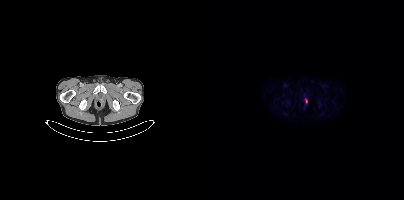
Findings: Coordinates are pixels of the whole 404×200 image, on the PET (right) panel. PSMA-avid tumor lesion bounding box (x0,y0,x1,y1): [305,99,307,103].
Technique: Left: CT. Right: PSMA PET, same axial level, 18F tracer. acquired on Siemens Biograph mCT Flow 20.